Two-panel axial: CT | PSMA PET, 18F tracer.
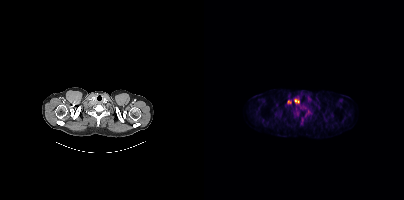
Coordinates are pixels of the whole 404×200 image, on the PET (right) panel. PSMA-avid tumor lesion bounding boxes:
| # | x0 | y0 | x1 | y1 |
|---|---|---|---|---|
| 1 | 294 | 99 | 299 | 103 |
| 2 | 287 | 100 | 291 | 103 |